Left: CT. Right: PSMA PET, same axial level, [68Ga]Ga-PSMA-11 tracer. Acquired on Siemens Biograph mCT Flow 20. Slice 349 of 409.
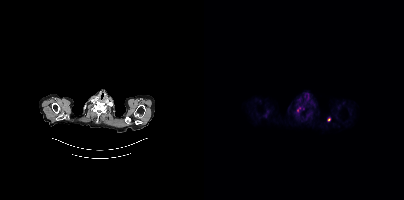
Coordinates are pixels of the whole 404×200 image, on the PET (right) panel. Small PSMA-avid focus (2 to 4 PET voxels across) near (center x, center y): (329, 119).